Two-panel axial: CT | PSMA PET, 18F tracer. PET matrix 200×200, 4.1 mm in-plane voxel size.
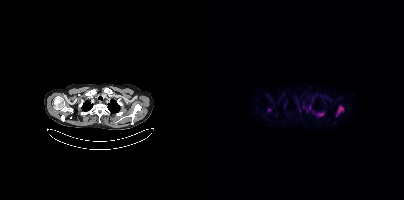
Coordinates are pixels of the whole 404×200 image, on the PET (right) panel. (showing 3 of 4 foci) PSMA-avid tumor lesion bounding boxes (x1, y1, x2, y2): x1=336 y1=106 x2=343 y2=116; x1=317 y1=113 x2=323 y2=116. Small PSMA-avid focus (2 to 4 PET voxels across) near (center x, center y): (284, 105).